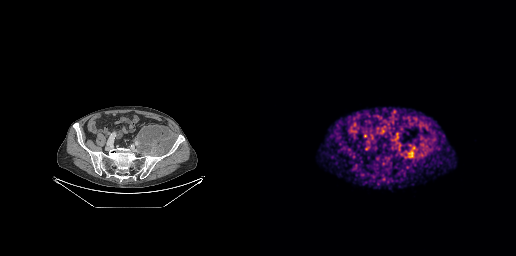
Left: CT. Right: PSMA PET, same axial level, 68Ga tracer. Acquired on GE Discovery 690. Slice position z = -749 mm. PET matrix 256×256, 2.7 mm in-plane voxel size.
Coordinates are pixels of the whole 516×256 image, on the PET (right) panel. PSMA-avid tumor lesion bounding boxes:
| # | x0 | y0 | x1 | y1 |
|---|---|---|---|---|
| 1 | 405 | 146 | 415 | 158 |